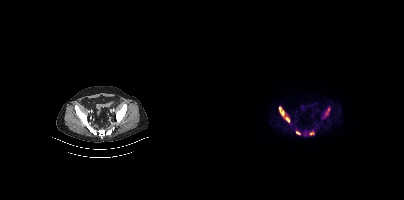
modality: PSMA PET/CT | tracer: 18F | view: axial
Coordinates are pixels of the whole 404×200 image, on the PET (right) panel. PSMA-avid tumor lesion bounding boxes (x0,y0,x1,y1): [279,107,284,116], [325,108,329,115], [285,117,289,122]. Small PSMA-avid foci (2 to 4 PET voxels across) near (center x, center y): (297, 132), (311, 133).